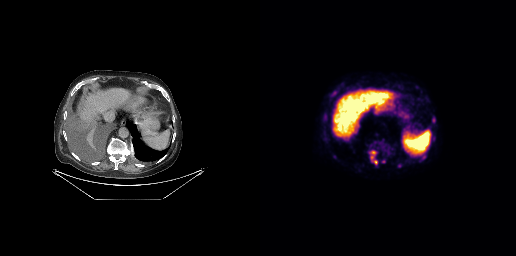
Coordinates are pixels of the whole 516×256 image, on the PET (right) panel. (showing 3 of 4 foci) PSMA-avid tumor lesion bounding boxes (x0,y0,x1,y1): [370,151,377,164] [432,117,435,122]. Small PSMA-avid focus (2 to 4 PET voxels across) near (center x, center y): (399, 165). Left: CT. Right: PSMA PET, same axial level, 18F tracer. Acquired on GE Discovery 690.